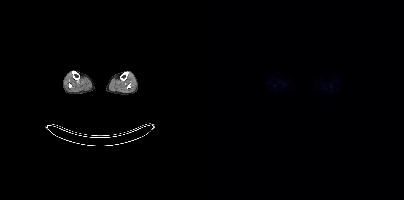
Technique: Left: CT. Right: PSMA PET, same axial level, 18F tracer. acquired on Siemens Biograph mCT Flow 20. slice position z = -1571 mm. PET matrix 200×200, 4.1 mm in-plane voxel size.
Findings: Negative for PSMA-avid disease on this slice.